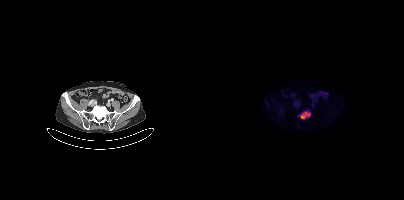
Coordinates are pixels of the whole 404×200 image, on the PET (right) panel. PSMA-avid tumor lesion bounding box (x1, y1, x2, y2): x1=298 y1=111 x2=310 y2=119. Paired axial CT (left) and PSMA PET (right), 18F tracer. Acquired on Siemens Biograph mCT Flow 20. Slice position z = -126 mm. PET matrix 200×200, 4.1 mm in-plane voxel size.